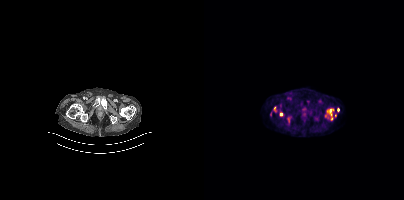
{"modality":"PSMA PET/CT","view":"axial","tracer":"[18F]PSMA-1007","image_size":[404,200],"boxes_on":"pet_panel","coord_format":"x0,y0,x1,y1","lesion_bboxes":[],"small_foci_centers":[[281,114]]}